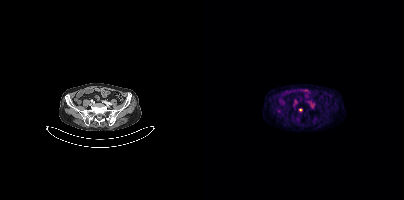
Coordinates are pixels of the whole 404×200 image, on the PET (right) panel. Small PSMA-avid focus (2 to 4 PET voxels across) near (center x, center y): (300, 109).
modality: PSMA PET/CT | tracer: 18F | view: axial | PET matrix: 200×200